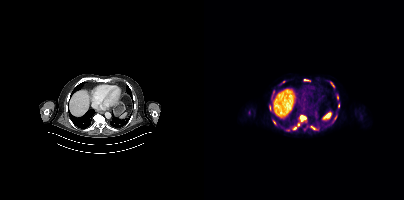
{"modality":"PSMA PET/CT","view":"axial","tracer":"18F-PSMA","image_size":[404,200],"boxes_on":"pet_panel","coord_format":"x0,y0,x1,y1","partial":true,"lesion_bboxes":[[292,115,306,130],[311,126,316,129],[269,105,271,110],[334,115,336,120],[330,82,334,86],[273,120,275,124],[304,79,308,80]],"small_foci_centers":[[338,105],[283,81],[273,92],[337,97]]}